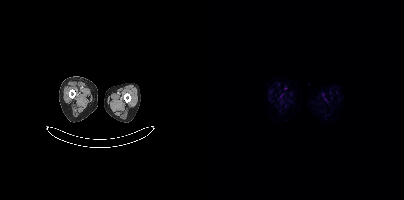
Negative for PSMA-avid disease on this slice.